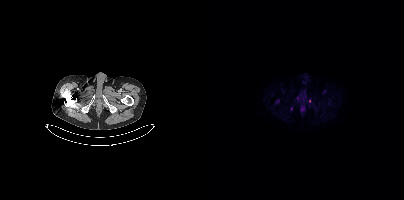
{"image_size":[404,200],"boxes_on":"pet_panel","coord_format":"x0,y0,x1,y1","lesion_bboxes":[],"small_foci_centers":[[298,98],[309,101]],"modality":"PSMA PET/CT","view":"axial","tracer":"[18F]PSMA-1007"}